modality: PSMA PET/CT | tracer: 18F | view: axial
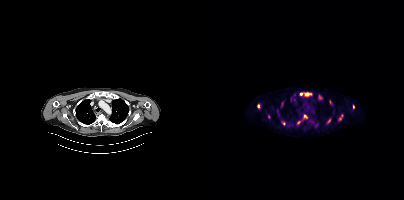
Coordinates are pixels of the whole 404×200 image, on the PET (right) panel. (showing 13 of 16 foci) PSMA-avid tumor lesion bounding boxes (x1, y1, x2, y2): x1=304 y1=92 x2=311 y2=96; x1=339 y1=114 x2=342 y2=120; x1=319 y1=95 x2=322 y2=99. Small PSMA-avid foci (2 to 4 PET voxels across) near (center x, center y): (298, 122); (283, 123); (301, 94); (258, 105); (328, 120); (305, 116); (330, 102); (353, 107); (294, 99); (294, 94).